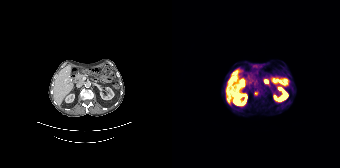
{"image_size":[340,168],"boxes_on":"pet_panel","coord_format":"x0,y0,x1,y1","lesion_bboxes":[],"small_foci_centers":[[256,93]],"modality":"PSMA PET/CT","view":"axial","tracer":"[68Ga]Ga-PSMA-11"}